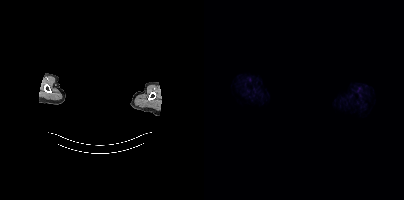
This slice has no annotated PSMA-avid lesion. Paired axial CT (left) and PSMA PET (right), 18F tracer. An anonymization step blacked out a rectangle over the head in this scan.